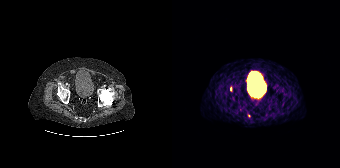
Two-panel axial: CT | PSMA PET, 68Ga tracer. Slice 63 of 195. PET matrix 168×168, 4.1 mm in-plane voxel size. Coordinates are pixels of the whole 340×168 image, on the PET (right) panel. (showing 1 of 2 foci) Small PSMA-avid focus (2 to 4 PET voxels across) near (center x, center y): (249, 115).